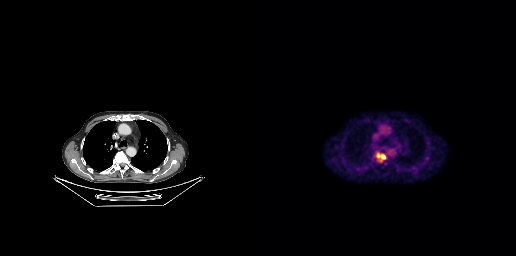
{"modality":"PSMA PET/CT","view":"axial","tracer":"18F","image_size":[516,256],"boxes_on":"pet_panel","coord_format":"x0,y0,x1,y1","lesion_bboxes":[[381,155,385,158]],"small_foci_centers":[[427,158],[378,155]]}